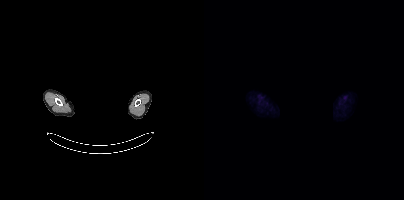
Findings: No PSMA-avid tumor lesions on this slice.
Technique: Paired axial CT (left) and PSMA PET (right), 18F tracer. acquired on Siemens Biograph mCT Flow 20.
Note: Privacy masking over the head, with the pixels inside a rectangle set to black.